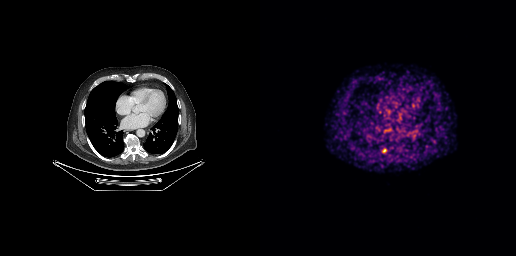
{"image_size":[516,256],"boxes_on":"pet_panel","coord_format":"x0,y0,x1,y1","partial":true,"lesion_bboxes":[],"modality":"PSMA PET/CT","view":"axial","tracer":"68Ga-PSMA"}